A rectangular block over the head has been blanked out for de-identification.
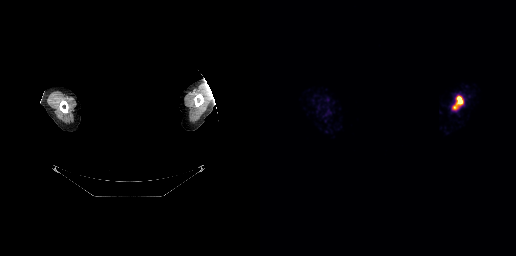
Coordinates are pixels of the whole 516×256 image, on the PET (right) panel. PSMA-avid tumor lesion bounding box (x1, y1, x2, y2): x1=453 y1=96 x2=463 y2=109.